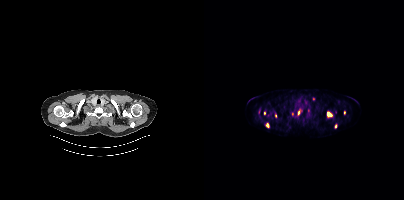
modality: PSMA PET/CT | tracer: [18F]PSMA-1007 | view: axial
Coordinates are pixels of the whole 404×200 image, on the PET (right) panel. (showing 7 of 9 foci) PSMA-avid tumor lesion bounding boxes (x0, y0)-(x1, y1): (327, 111)-(332, 117) / (266, 123)-(268, 127). Small PSMA-avid foci (2 to 4 PET voxels across) near (center x, center y): (298, 112) / (264, 113) / (344, 112) / (335, 126) / (313, 98).